modality: PSMA PET/CT | tracer: 18F | view: axial | PET matrix: 200×200
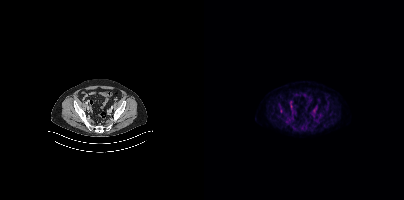
Coordinates are pixels of the whole 404×200 image, on the PET (right) panel. Small PSMA-avid foci (2 to 4 PET voxels across) near (center x, center y): (281, 110); (291, 105).